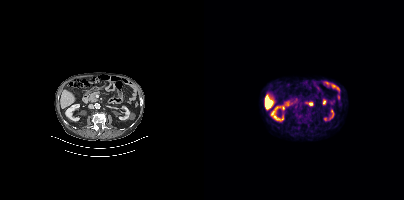
No PSMA-avid tumor lesions on this slice.